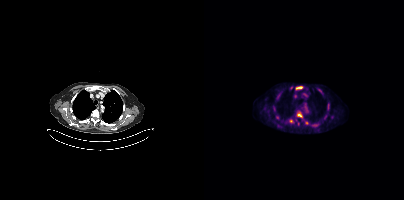
Coordinates are pixels of the whole 404×200 image, on the PET (right) panel. (showing 4 of 6 foci) PSMA-avid tumor lesion bounding boxes (x1, y1, x2, y2): x1=296 y1=86 x2=303 y2=89; x1=297 y1=113 x2=302 y2=117. Small PSMA-avid foci (2 to 4 PET voxels across) near (center x, center y): (290, 120); (321, 92).